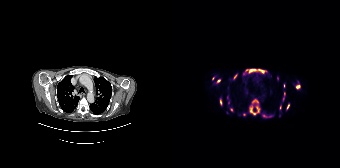
Findings: Coordinates are pixels of the whole 340×168 image, on the PET (right) panel. (showing 15 of 20 foci) PSMA-avid tumor lesion bounding boxes (x0, y0)-(x1, y1): (245, 68)-(266, 73) / (249, 105)-(259, 114) / (296, 84)-(300, 89) / (252, 99)-(258, 103) / (283, 92)-(285, 100) / (220, 99)-(222, 105) / (217, 79)-(220, 83) / (287, 104)-(289, 109) / (234, 74)-(237, 78). Small PSMA-avid foci (2 to 4 PET voxels across) near (center x, center y): (231, 109) / (264, 116) / (213, 78) / (284, 85) / (243, 73) / (244, 114).
- Paired axial CT (left) and PSMA PET (right), 18F tracer